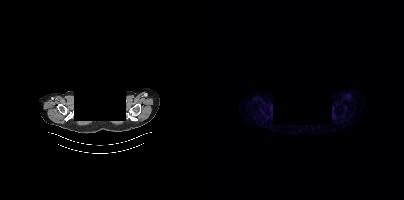
An anonymization step blacked out a rectangle over the head in this scan.
Negative for PSMA-avid disease on this slice.